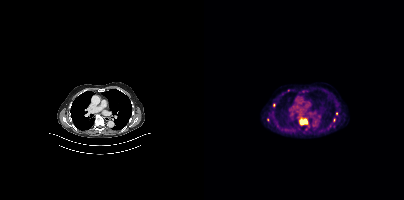
Findings: Coordinates are pixels of the whole 404×200 image, on the PET (right) panel. (showing 4 of 6 foci) PSMA-avid tumor lesion bounding box (x1, y1, x2, y2): x1=299 y1=118 x2=307 y2=125. Small PSMA-avid foci (2 to 4 PET voxels across) near (center x, center y): (274, 104) / (336, 113) / (267, 119).
Technique: Paired axial CT (left) and PSMA PET (right), 18F-PSMA tracer. slice 280 of 407. PET matrix 200×200, 4.1 mm in-plane voxel size.